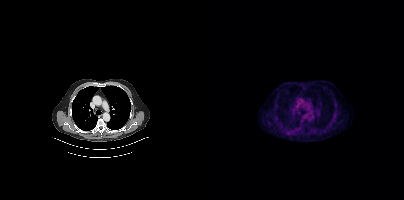
Negative for PSMA-avid disease on this slice.